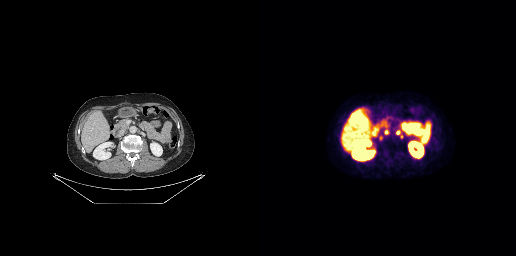
Left: CT. Right: PSMA PET, same axial level, [18F]PSMA-1007 tracer. Slice position z = -446 mm. PET matrix 256×256, 2.7 mm in-plane voxel size.
Coordinates are pixels of the whole 516×256 image, on the PET (right) panel. PSMA-avid tumor lesion bounding boxes:
| # | x0 | y0 | x1 | y1 |
|---|---|---|---|---|
| 1 | 396 | 130 | 402 | 138 |
| 2 | 384 | 130 | 388 | 134 |
Small PSMA-avid focus (2 to 4 PET voxels across) near (center x, center y): (380, 137).